Facial anatomy redacted by setting a rectangular region of the head to black. Left: CT. Right: PSMA PET, same axial level, 18F tracer. Acquired on Siemens Biograph mCT Flow 20.
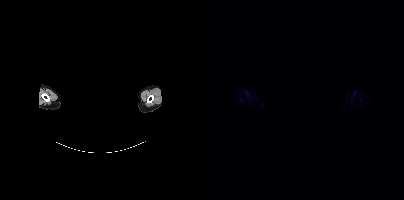
No PSMA-avid tumor lesions on this slice.